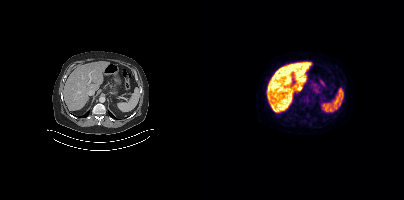
Paired axial CT (left) and PSMA PET (right), 18F-PSMA tracer. Coordinates are pixels of the whole 404×200 image, on the PET (right) panel. PSMA-avid tumor lesion bounding box (x0, y0)-(x1, y1): (310, 101)-(313, 105).